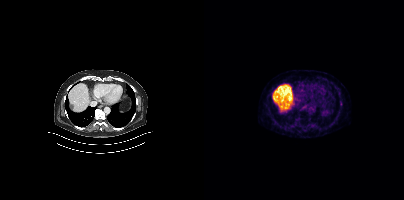
Technique: Two-panel axial: CT | PSMA PET, [68Ga]Ga-PSMA-11 tracer. PET matrix 200×200, 4.1 mm in-plane voxel size.
Findings: Coordinates are pixels of the whole 404×200 image, on the PET (right) panel. Small PSMA-avid focus (2 to 4 PET voxels across) near (center x, center y): (340, 103).